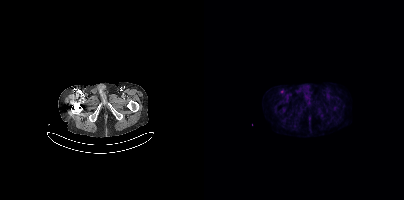
Paired axial CT (left) and PSMA PET (right), 18F-PSMA tracer. Acquired on Siemens Biograph mCT Flow 20. Only PSMA-avid lesion pieces thinner than 2 PET voxels on this slice (not listed).